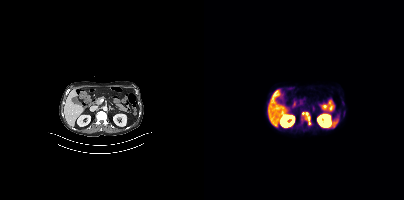
Coordinates are pixels of the whole 404×200 image, on the PET (right) panel. PSMA-avid tumor lesion bounding boxes:
| # | x0 | y0 | x1 | y1 |
|---|---|---|---|---|
| 1 | 301 | 112 | 310 | 124 |
| 2 | 343 | 111 | 345 | 116 |
Two-panel axial: CT | PSMA PET, 18F tracer. Acquired on Siemens Biograph mCT Flow 20. Slice position z = -1277 mm. PET matrix 200×200, 4.1 mm in-plane voxel size.